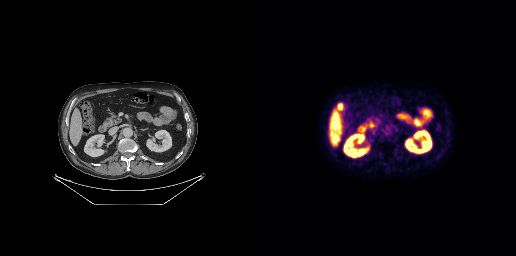
Findings: Negative for PSMA-avid disease on this slice.
- Paired axial CT (left) and PSMA PET (right), 18F tracer
- acquired on GE Discovery 690
- slice position z = -472 mm